Two-panel axial: CT | PSMA PET, 18F-PSMA tracer. Slice position z = -1536 mm.
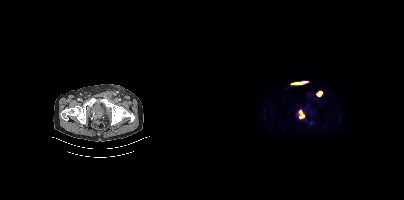
Coordinates are pixels of the whole 404×200 image, on the PET (right) panel. PSMA-avid tumor lesion bounding boxes:
| # | x0 | y0 | x1 | y1 |
|---|---|---|---|---|
| 1 | 299 | 110 | 304 | 118 |
| 2 | 316 | 91 | 322 | 96 |